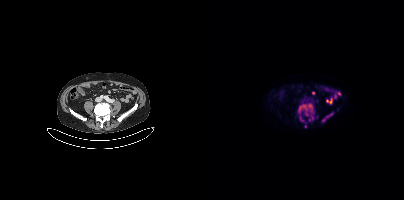
{"modality":"PSMA PET/CT","view":"axial","tracer":"18F","image_size":[404,200],"boxes_on":"pet_panel","coord_format":"x0,y0,x1,y1","partial":true,"lesion_bboxes":[[298,103,312,115],[322,113,333,121]],"small_foci_centers":[[312,117],[305,126]]}